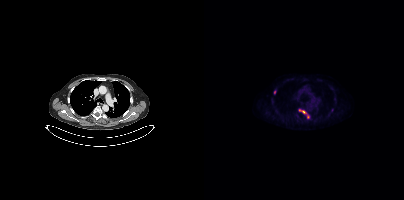
{"modality":"PSMA PET/CT","view":"axial","tracer":"18F","image_size":[404,200],"boxes_on":"pet_panel","coord_format":"x0,y0,x1,y1","partial":true,"lesion_bboxes":[[298,109,305,113],[274,90,276,94]],"small_foci_centers":[[308,117]]}